modality: PSMA PET/CT | tracer: 18F | view: axial | PET matrix: 200×200
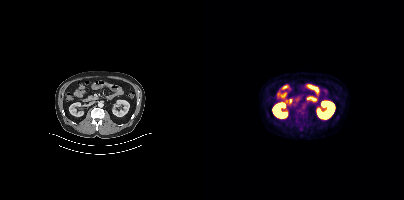
This slice has no annotated PSMA-avid lesion.